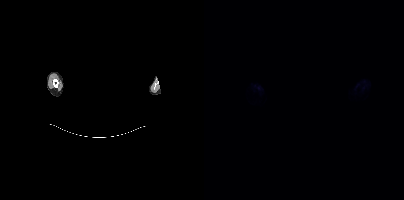
Paired axial CT (left) and PSMA PET (right), 18F-PSMA tracer. Acquired on Siemens Biograph mCT Flow 20. PET matrix 200×200, 4.1 mm in-plane voxel size. The face region was removed for patient privacy by blanking a rectangle over the head. This slice has no annotated PSMA-avid lesion.